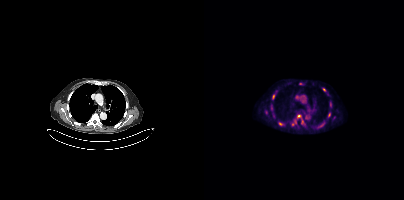
Coordinates are pixels of the whole 404×200 image, on the PET (right) panel. (showing 6 of 10 foci) PSMA-avid tumor lesion bounding box (x0,y0,x1,y1): [271,105,272,110]. Small PSMA-avid foci (2 to 4 PET voxels across) near (center x, center y): (298, 116), (280, 123), (324, 89), (273, 96), (329, 114).